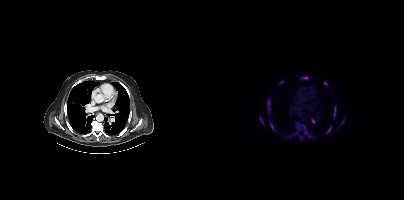
Findings: Coordinates are pixels of the whole 404×200 image, on the PET (right) panel. PSMA-avid tumor lesion bounding boxes (x1, y1, x2, y2): x1=289 y1=122 x2=310 y2=137; x1=267 y1=98 x2=270 y2=113; x1=333 y1=105 x2=336 y2=117; x1=326 y1=126 x2=331 y2=133; x1=324 y1=81 x2=328 y2=86; x1=271 y1=125 x2=275 y2=131; x1=302 y1=76 x2=307 y2=79; x1=341 y1=118 x2=344 y2=124; x1=300 y1=136 x2=302 y2=140; x1=312 y1=119 x2=315 y2=123. Small PSMA-avid focus (2 to 4 PET voxels across) near (center x, center y): (260, 117).
- Left: CT. Right: PSMA PET, same axial level, 18F tracer
- PET matrix 200×200, 4.1 mm in-plane voxel size